Paired axial CT (left) and PSMA PET (right), 18F-PSMA tracer.
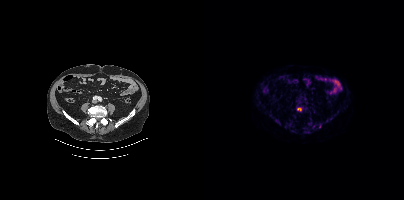
Coordinates are pixels of the whole 404×200 image, on the PET (right) panel. PSMA-avid tumor lesion bounding boxes:
| # | x0 | y0 | x1 | y1 |
|---|---|---|---|---|
| 1 | 297 | 108 | 301 | 110 |